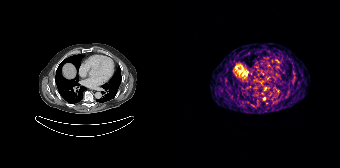
modality: PSMA PET/CT | tracer: 68Ga-PSMA | view: axial | PET matrix: 168×168
Coordinates are pixels of the whole 340×168 image, on the PET (right) panel. Small PSMA-avid focus (2 to 4 PET voxels across) near (center x, center y): (264, 98).